Technique: Two-panel axial: CT | PSMA PET, 18F-PSMA tracer. PET matrix 200×200, 4.1 mm in-plane voxel size.
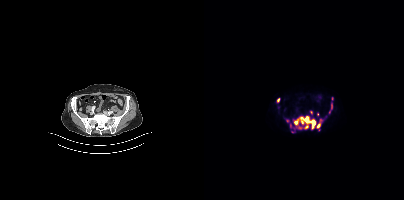
Findings: Coordinates are pixels of the whole 404×200 image, on the PET (right) panel. (showing 8 of 14 foci) PSMA-avid tumor lesion bounding boxes (x1, y1, x2, y2): x1=294 y1=116 x2=315 y2=129; x1=317 y1=124 x2=320 y2=128; x1=331 y1=104 x2=332 y2=108. Small PSMA-avid foci (2 to 4 PET voxels across) near (center x, center y): (278, 99); (317, 114); (287, 120); (290, 125); (300, 127).